- Left: CT. Right: PSMA PET, same axial level, 18F tracer
- slice position z = 30 mm
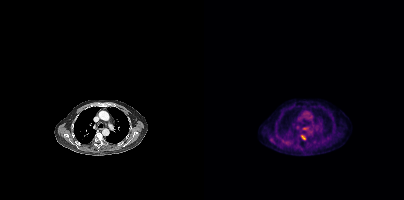
Findings: Coordinates are pixels of the whole 404×200 image, on the PET (right) panel. PSMA-avid tumor lesion bounding box (x0, y0)-(x1, y1): (301, 135)-(305, 139).